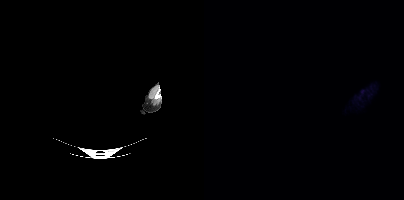
Findings: No tumor lesions annotated on this slice.
- Left: CT. Right: PSMA PET, same axial level, [18F]PSMA-1007 tracer
- acquired on Siemens Biograph mCT Flow 20
- head region blanked for anonymization (face removed)